Paired axial CT (left) and PSMA PET (right), 18F-PSMA tracer.
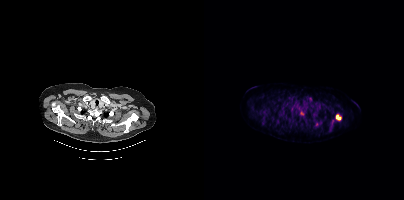
Coordinates are pixels of the whole 404×200 image, on the PET (right) panel. (showing 4 of 6 foci) PSMA-avid tumor lesion bounding boxes (x0,y0,x1,y1): [335,114,341,120], [300,110,304,115]. Small PSMA-avid foci (2 to 4 PET voxels across) near (center x, center y): (316, 124), (310, 98).